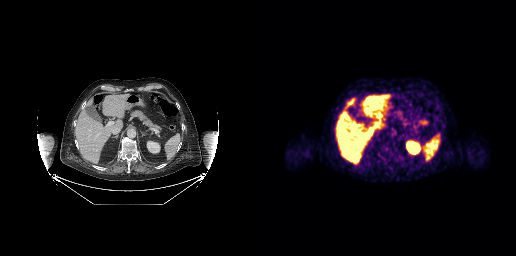
No tumor lesions annotated on this slice.